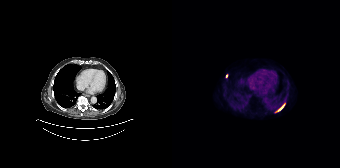
Findings: Coordinates are pixels of the whole 340×168 image, on the PET (right) panel. PSMA-avid tumor lesion bounding box (x0,y0,x1,y1): [277,104,284,111]. Small PSMA-avid focus (2 to 4 PET voxels across) near (center x, center y): (226, 75).
Technique: Two-panel axial: CT | PSMA PET, 18F-PSMA tracer. acquired on Siemens Biograph 64-4R TruePoint. slice 107 of 165. PET matrix 168×168, 4.1 mm in-plane voxel size.